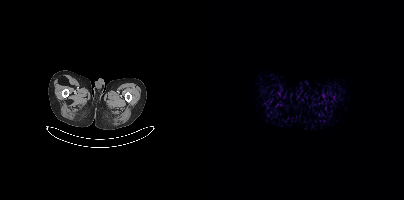
- Paired axial CT (left) and PSMA PET (right), 18F-PSMA tracer
- slice position z = -1003 mm
Findings: This slice has no annotated PSMA-avid lesion.